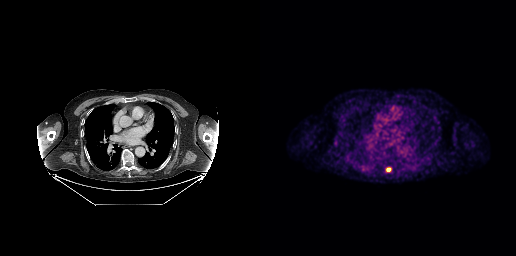
- Left: CT. Right: PSMA PET, same axial level, [18F]PSMA-1007 tracer
- acquired on GE Discovery 690
- slice position z = -413 mm
- PET matrix 256×256, 2.7 mm in-plane voxel size
Findings: Coordinates are pixels of the whole 516×256 image, on the PET (right) panel. PSMA-avid tumor lesion bounding box (x0, y0)-(x1, y1): (386, 167)-(391, 171).